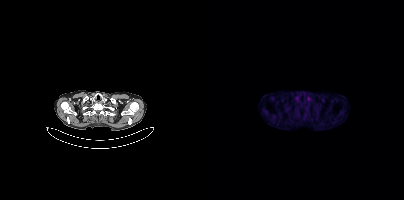
{"modality":"PSMA PET/CT","view":"axial","tracer":"18F","image_size":[404,200],"boxes_on":"pet_panel","coord_format":"x0,y0,x1,y1","psma_avid_lesions":false}